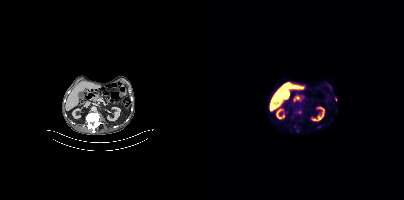
Findings: Coordinates are pixels of the whole 404×200 image, on the PET (right) panel. (showing 2 of 3 foci) Small PSMA-avid foci (2 to 4 PET voxels across) near (center x, center y): (335, 99) | (317, 127).
- Two-panel axial: CT | PSMA PET, 18F tracer